Two-panel axial: CT | PSMA PET, 18F-PSMA tracer. Acquired on Siemens Biograph mCT Flow 20.
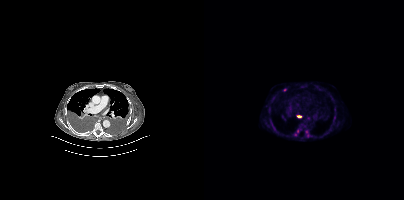
Coordinates are pixels of the whole 404×200 image, on the PET (right) panel. PSMA-avid tumor lesion bounding boxes (x0,y0,x1,y1): [294,124,304,136], [305,130,310,137]. Small PSMA-avid foci (2 to 4 PET voxels across) near (center x, center y): (284, 90), (308, 118), (299, 116).